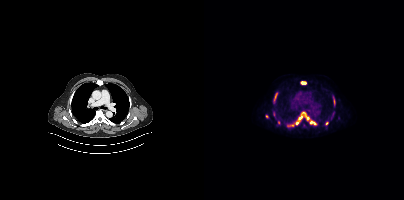
{"modality":"PSMA PET/CT","view":"axial","tracer":"18F","image_size":[404,200],"boxes_on":"pet_panel","coord_format":"x0,y0,x1,y1","partial":true,"lesion_bboxes":[[310,120,316,124],[274,92,277,102],[287,123,294,126],[301,82,306,84],[333,96,335,101]],"small_foci_centers":[[279,122],[326,123],[297,123],[308,118],[300,117]]}